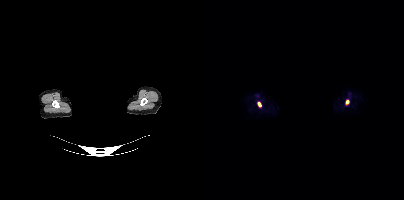
Paired axial CT (left) and PSMA PET (right), [18F]PSMA-1007 tracer. Acquired on Siemens Biograph mCT Flow 20. Slice 408 of 444. Privacy masking over the head, with the pixels inside a rectangle set to black.
Coordinates are pixels of the whole 404×200 image, on the PET (right) panel. PSMA-avid tumor lesion bounding boxes:
| # | x0 | y0 | x1 | y1 |
|---|---|---|---|---|
| 1 | 257 | 102 | 261 | 106 |
| 2 | 346 | 100 | 349 | 104 |